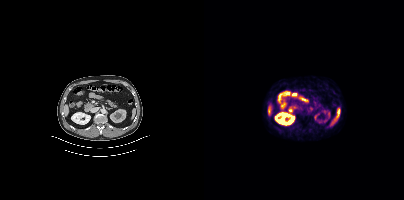
No PSMA-avid tumor lesions on this slice.